- Paired axial CT (left) and PSMA PET (right), [68Ga]Ga-PSMA-11 tracer
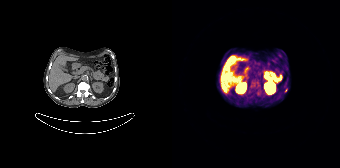
Findings: Coordinates are pixels of the whole 340×168 image, on the PET (right) panel. Small PSMA-avid focus (2 to 4 PET voxels across) near (center x, center y): (286, 90).